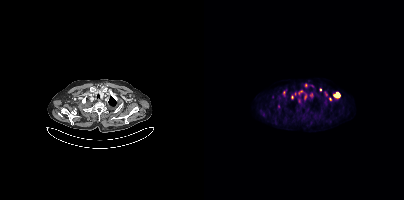
{"modality":"PSMA PET/CT","view":"axial","tracer":"18F","image_size":[404,200],"boxes_on":"pet_panel","coord_format":"x0,y0,x1,y1","partial":true,"lesion_bboxes":[[333,92,340,98],[298,98,300,103],[310,93,312,97],[299,90,303,92],[291,95,293,99]],"small_foci_centers":[[279,106],[284,92],[305,96],[320,89],[326,94],[330,98]]}